Two-panel axial: CT | PSMA PET, [18F]PSMA-1007 tracer. PET matrix 200×200, 4.1 mm in-plane voxel size.
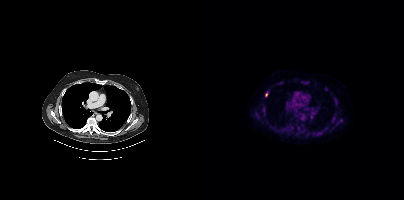
Coordinates are pixels of the whole 404×200 image, on the PET (right) panel. (showing 2 of 4 foci) Small PSMA-avid foci (2 to 4 PET voxels across) near (center x, center y): (266, 94) | (264, 115).